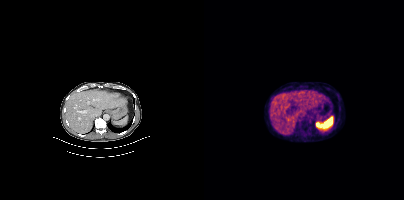
Coordinates are pixels of the whole 404×200 image, on the PET (right) panel. PSMA-avid tumor lesion bounding box (x1, y1, x2, y2): x1=299 y1=117 x2=310 y2=125.